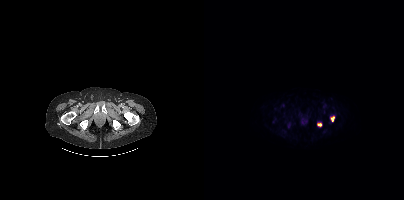
Coordinates are pixels of the whole 404×200 image, on the PET (right) panel. PSMA-avid tumor lesion bounding boxes (x0,y0,x1,y1): [330,116,334,121]; [317,123,321,126].